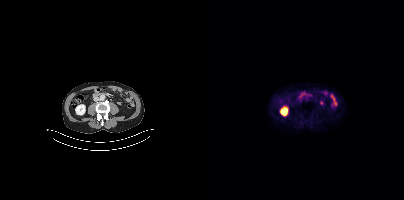
Paired axial CT (left) and PSMA PET (right), [18F]PSMA-1007 tracer. Acquired on Siemens Biograph mCT Flow 20. Slice 158 of 423. No tumor lesions annotated on this slice.